- Paired axial CT (left) and PSMA PET (right), 18F-PSMA tracer
- PET matrix 256×256, 2.7 mm in-plane voxel size
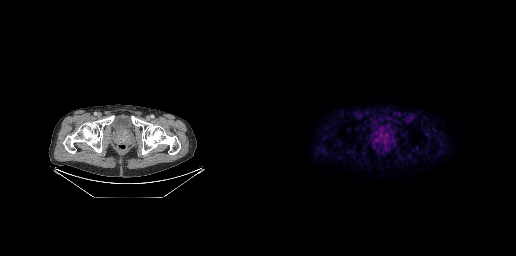
Findings: Coordinates are pixels of the whole 516×256 image, on the PET (right) panel. PSMA-avid tumor lesion bounding box (x0, y0)-(x1, y1): (375, 131)-(388, 145).